Left: CT. Right: PSMA PET, same axial level, [18F]PSMA-1007 tracer. PET matrix 200×200, 4.1 mm in-plane voxel size.
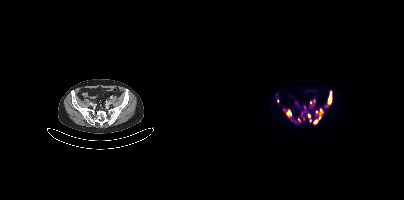
Coordinates are pixels of the whole 404×200 image, on the PET (right) panel. (showing 13 of 16 foci) PSMA-avid tumor lesion bounding boxes (x0, y0)-(x1, y1): (325, 95)-(331, 106) | (319, 108)-(322, 118) | (286, 110)-(291, 118) | (307, 114)-(311, 121) | (310, 99)-(315, 104) | (314, 120)-(317, 124) | (298, 118)-(300, 122). Small PSMA-avid foci (2 to 4 PET voxels across) near (center x, center y): (302, 113) | (316, 112) | (277, 101) | (304, 107) | (303, 118) | (330, 92).